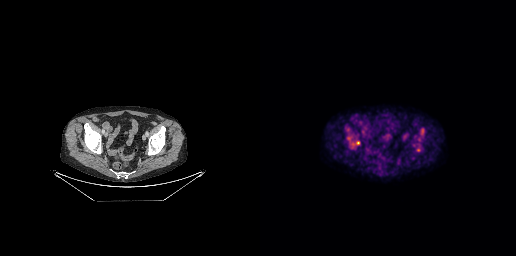
Left: CT. Right: PSMA PET, same axial level, 18F tracer. PET matrix 256×256, 2.7 mm in-plane voxel size.
Coordinates are pixels of the whole 516×256 image, on the PET (right) panel. PSMA-avid tumor lesion bounding boxes (partial; 1 more focus not listed):
| # | x0 | y0 | x1 | y1 |
|---|---|---|---|---|
| 1 | 420 | 128 | 424 | 135 |
Small PSMA-avid focus (2 to 4 PET voxels across) near (center x, center y): (358, 143).